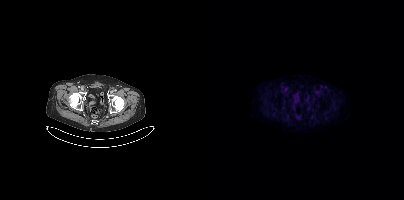
Negative for PSMA-avid disease on this slice.
modality: PSMA PET/CT | tracer: 18F-PSMA | view: axial